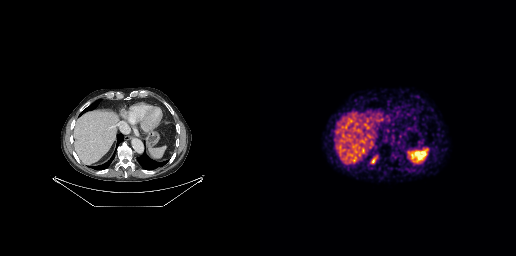
{"modality":"PSMA PET/CT","view":"axial","tracer":"[68Ga]Ga-PSMA-11","image_size":[516,256],"boxes_on":"pet_panel","coord_format":"x0,y0,x1,y1","psma_avid_lesions":false}